Technique: Left: CT. Right: PSMA PET, same axial level, 18F tracer. slice position z = -979 mm. PET matrix 200×200, 4.1 mm in-plane voxel size.
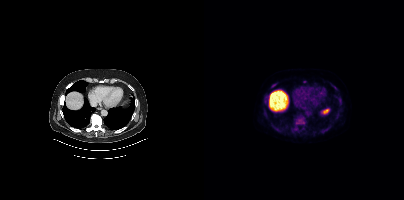
Findings: Coordinates are pixels of the whole 404×200 image, on the PET (right) panel. PSMA-avid tumor lesion bounding boxes (x0,y0,x1,y1): [294,117,303,125] [322,127,328,133] [292,127,296,132] [274,127,278,131] [272,83,276,87] [333,86,337,90]. Small PSMA-avid foci (2 to 4 PET voxels across) near (center x, center y): (265, 100) (339, 100) (339, 104) (304, 81) (303, 128).